- Left: CT. Right: PSMA PET, same axial level, [18F]PSMA-1007 tracer
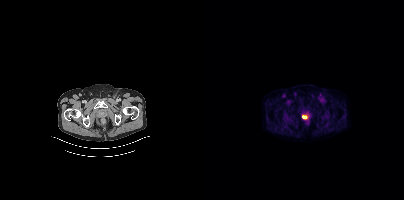
Findings: Coordinates are pixels of the whole 404×200 image, on the PET (right) panel. (showing 1 of 2 foci) PSMA-avid tumor lesion bounding box (x0, y0)-(x1, y1): (302, 115)-(307, 119).